- Two-panel axial: CT | PSMA PET, [68Ga]Ga-PSMA-11 tracer
- acquired on Siemens Biograph 64-4R TruePoint
- slice position z = -1100 mm
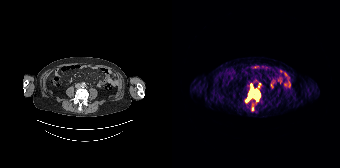
Findings: Coordinates are pixels of the whole 340×168 image, on the PET (right) panel. (showing 2 of 3 foci) PSMA-avid tumor lesion bounding box (x1, y1, x2, y2): x1=245 y1=84 x2=259 y2=102. Small PSMA-avid focus (2 to 4 PET voxels across) near (center x, center y): (252, 109).